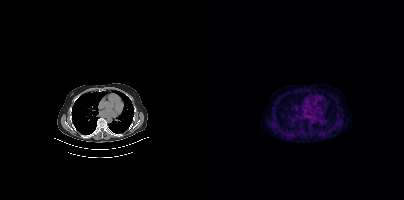
This slice has no annotated PSMA-avid lesion.